- Two-panel axial: CT | PSMA PET, 18F tracer
- acquired on Siemens Biograph mCT Flow 20
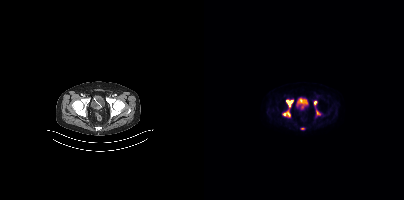
Findings: Coordinates are pixels of the whole 404×200 image, on the PET (right) panel. (showing 5 of 6 foci) PSMA-avid tumor lesion bounding boxes (x0, y0)-(x1, y1): (286, 100)-(293, 107); (283, 111)-(290, 116); (316, 109)-(320, 115); (313, 100)-(317, 106). Small PSMA-avid focus (2 to 4 PET voxels across) near (center x, center y): (302, 128).